A rectangular block over the head has been blanked out for de-identification.
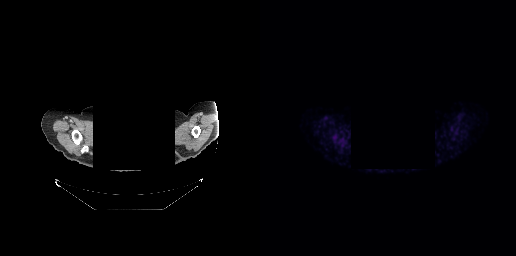
Negative for PSMA-avid disease on this slice.